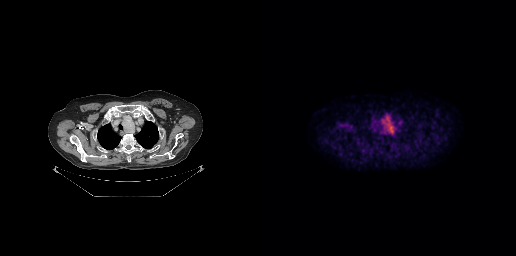
Findings: Coordinates are pixels of the whole 516×256 image, on the PET (right) panel. PSMA-avid tumor lesion bounding box (x1, y1, x2, y2): x1=381 y1=114 x2=396 y2=133.
Technique: Paired axial CT (left) and PSMA PET (right), [18F]PSMA-1007 tracer. PET matrix 256×256, 2.7 mm in-plane voxel size.